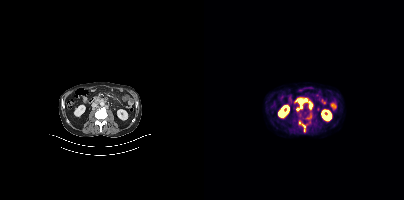
Two-panel axial: CT | PSMA PET, 18F tracer. Acquired on Siemens Biograph mCT Flow 20. PET matrix 200×200, 4.1 mm in-plane voxel size.
Coordinates are pixels of the whole 404×200 image, on the PET (right) panel. PSMA-avid tumor lesion bounding boxes (partial; 1 more focus not listed):
| # | x0 | y0 | x1 | y1 |
|---|---|---|---|---|
| 1 | 299 | 99 | 307 | 108 |
| 2 | 302 | 124 | 305 | 131 |
Small PSMA-avid foci (2 to 4 PET voxels across) near (center x, center y): (297, 109); (309, 106); (299, 122).